redaction: rectangular block over head set to black | modality: PSMA PET/CT | tracer: 18F-PSMA | view: axial
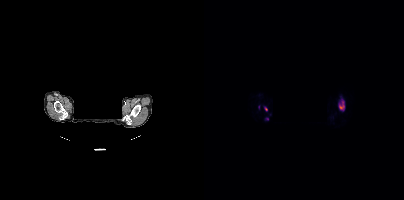
Coordinates are pixels of the whole 404×200 image, on the PET (right) panel. (showing 3 of 4 foci) PSMA-avid tumor lesion bounding boxes (x1, y1, x2, y2): x1=338 y1=99 x2=344 y2=111 / x1=264 y1=107 x2=267 y2=111. Small PSMA-avid focus (2 to 4 PET voxels across) near (center x, center y): (267, 118).